modality: PSMA PET/CT | tracer: [18F]PSMA-1007 | view: axial
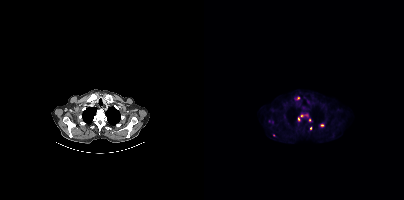
Coordinates are pixels of the whole 404×200 image, on the PET (right) panel. (showing 7 of 8 foci) PSMA-avid tumor lesion bounding box (x0,y0,x1,y1): [300,113,308,117]. Small PSMA-avid foci (2 to 4 PET voxels across) near (center x, center y): (322, 125), (298, 98), (298, 118), (310, 128), (309, 119), (272, 121).